- Paired axial CT (left) and PSMA PET (right), 18F-PSMA tracer
- PET matrix 200×200, 4.1 mm in-plane voxel size
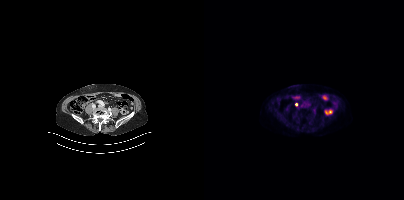
Findings: Coordinates are pixels of the whole 404×200 image, on the PET (right) panel. Small PSMA-avid focus (2 to 4 PET voxels across) near (center x, center y): (296, 104).